Paired axial CT (left) and PSMA PET (right), 18F-PSMA tracer. Acquired on Siemens Biograph mCT Flow 20.
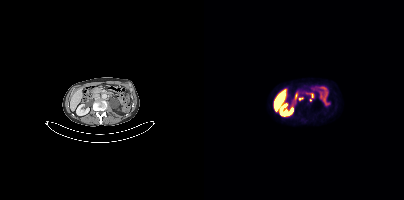
Coordinates are pixels of the whole 404×200 image, on the PET (right) panel. Small PSMA-avid foci (2 to 4 PET voxels across) near (center x, center y): (300, 98) | (310, 100).